Technique: Paired axial CT (left) and PSMA PET (right), 18F-PSMA tracer. acquired on Siemens Biograph mCT Flow 20. PET matrix 200×200, 4.1 mm in-plane voxel size.
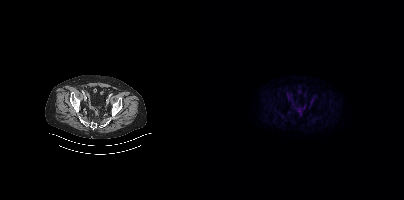
Findings: Negative for PSMA-avid disease on this slice.